Paired axial CT (left) and PSMA PET (right), 18F-PSMA tracer. Acquired on Siemens Biograph mCT Flow 20. Slice 276 of 429. PET matrix 200×200, 4.1 mm in-plane voxel size.
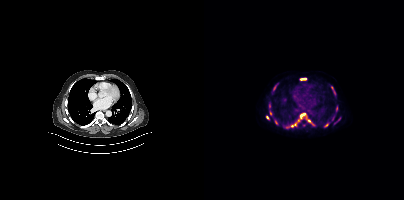
Coordinates are pixels of the whole 404×200 image, on the PET (right) panel. (showing 11 of 13 foci) PSMA-avid tumor lesion bounding boxes (x0,y0,x1,y1): [284,125,290,128], [273,83,277,89], [331,86,335,94], [300,78,306,80], [300,113,305,117], [275,120,277,124], [296,119,300,122]. Small PSMA-avid foci (2 to 4 PET voxels across) near (center x, center y): (267, 117), (326, 125), (308, 120), (295, 124).